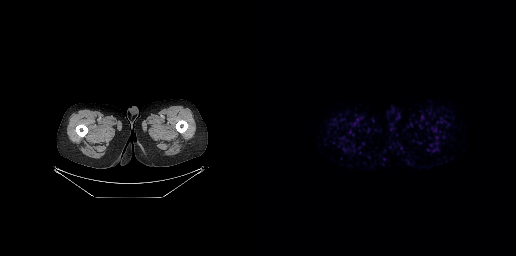
This slice has no annotated PSMA-avid lesion. Left: CT. Right: PSMA PET, same axial level, 68Ga tracer. Acquired on GE Discovery 690. Slice 48 of 299. PET matrix 256×256, 2.7 mm in-plane voxel size.